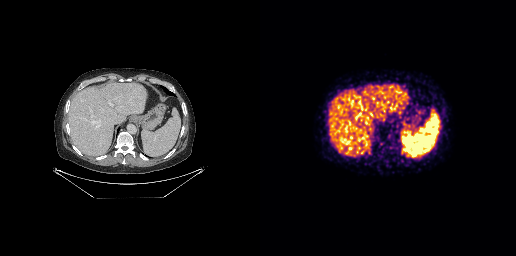
This slice has no annotated PSMA-avid lesion.